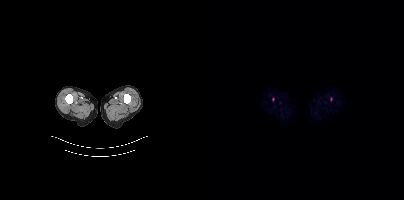
Left: CT. Right: PSMA PET, same axial level, 18F tracer. Slice position z = -984 mm. Coordinates are pixels of the whole 404×200 image, on the PET (right) panel. (showing 1 of 2 foci) Small PSMA-avid focus (2 to 4 PET voxels across) near (center x, center y): (273, 99).